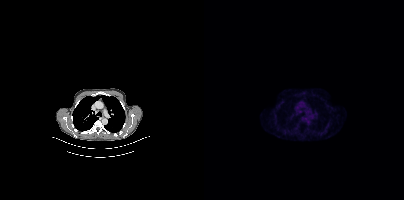
Left: CT. Right: PSMA PET, same axial level, [18F]PSMA-1007 tracer. Slice 319 of 435. PET matrix 200×200, 4.1 mm in-plane voxel size. No PSMA-avid tumor lesions on this slice.